Paired axial CT (left) and PSMA PET (right), 18F tracer. PET matrix 200×200, 4.1 mm in-plane voxel size.
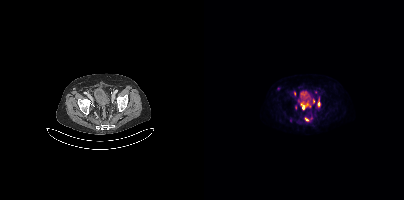
Coordinates are pixels of the whole 404×200 image, on the PET (right) panel. PSMA-avid tumor lesion bounding boxes (x1, y1, x2, y2): x1=298 y1=99 x2=306 y2=110; x1=317 y1=101 x2=320 y2=106; x1=313 y1=99 x2=314 y2=103. Small PSMA-avid foci (2 to 4 PET voxels across) near (center x, center y): (306, 119); (294, 93); (295, 107).